Technique: Two-panel axial: CT | PSMA PET, [18F]PSMA-1007 tracer. acquired on Siemens Biograph mCT Flow 20. slice position z = -1348 mm. PET matrix 200×200, 4.1 mm in-plane voxel size.
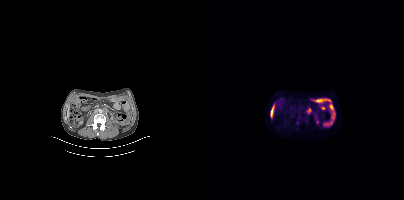
Findings: Coordinates are pixels of the whole 404×200 image, on the PET (right) panel. PSMA-avid tumor lesion bounding boxes (x0,y0,x1,y1): [306,107,311,114] [296,120,298,124]. Small PSMA-avid focus (2 to 4 PET voxels across) near (center x, center y): (317, 121).